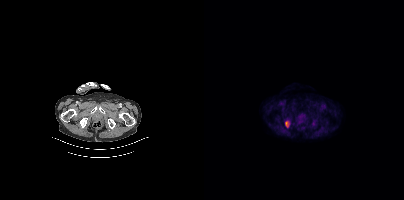
{"image_size":[404,200],"boxes_on":"pet_panel","coord_format":"x0,y0,x1,y1","lesion_bboxes":[[285,120,289,126]],"modality":"PSMA PET/CT","view":"axial","tracer":"[18F]PSMA-1007"}